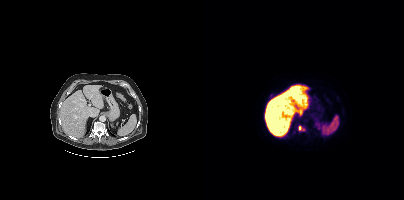
modality: PSMA PET/CT | tracer: 18F-PSMA | view: axial
Coordinates are pixels of the whole 404×200 image, on the PET (right) panel. PSMA-avid tumor lesion bounding box (x1, y1, x2, y2): x1=298 y1=126 x2=301 y2=130. Small PSMA-avid focus (2 to 4 PET voxels across) near (center x, center y): (303, 129).